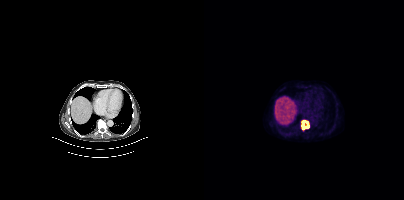
Technique: Two-panel axial: CT | PSMA PET, 18F-PSMA tracer. acquired on Siemens Biograph mCT Flow 20.
Findings: Coordinates are pixels of the whole 404×200 image, on the PET (right) panel. PSMA-avid tumor lesion bounding box (x1, y1, x2, y2): x1=301 y1=120 x2=309 y2=130.